Two-panel axial: CT | PSMA PET, 18F-PSMA tracer.
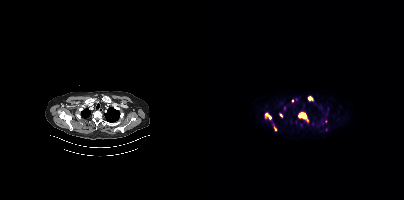
Coordinates are pixels of the whole 404×200 image, on the PET (right) panel. PSMA-avid tumor lesion bounding boxes (partial; 1 more focus not listed):
| # | x0 | y0 | x1 | y1 |
|---|---|---|---|---|
| 1 | 298 | 112 | 308 | 122 |
| 2 | 265 | 113 | 271 | 119 |
| 3 | 308 | 96 | 313 | 100 |
| 4 | 279 | 113 | 282 | 117 |
| 5 | 274 | 126 | 276 | 130 |
Small PSMA-avid focus (2 to 4 PET voxels across) near (center x, center y): (292, 101).